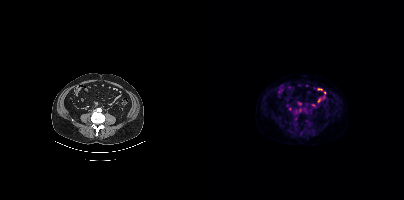
Coordinates are pixels of the whole 404×200 image, on the PET (right) panel. (showing 1 of 2 foci) Small PSMA-avid focus (2 to 4 PET voxels across) near (center x, center y): (295, 118).